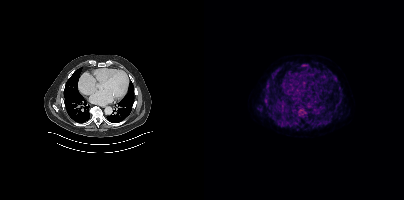
modality: PSMA PET/CT | tracer: 18F-PSMA | view: axial | PET matrix: 200×200
Coordinates are pixels of the whole 404×200 image, on the PET (right) panel. (showing 15 of 17 foci) PSMA-avid tumor lesion bounding boxes (x0,y0,x1,y1): [298,107,307,117], [271,72,276,78], [266,80,270,86], [275,120,280,125], [264,96,268,101], [265,103,269,108], [326,119,330,122], [276,68,280,71], [339,97,341,101], [308,121,311,125], [303,64,307,66]. Small PSMA-avid foci (2 to 4 PET voxels across) near (center x, center y): (270, 115), (267, 89), (339, 86), (331, 116).